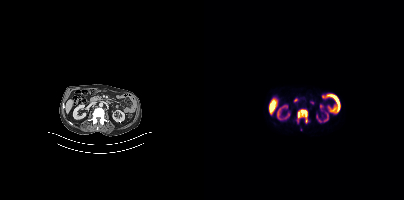
Two-panel axial: CT | PSMA PET, 18F tracer. Slice 175 of 387. Coordinates are pixels of the whole 404×200 image, on the PET (right) panel. PSMA-avid tumor lesion bounding box (x0,y0,x1,y1): [297,109,307,122].